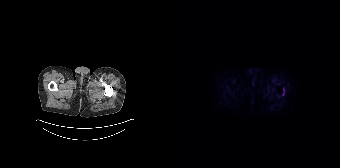
Coordinates are pixels of the whole 340×168 image, on the PET (right) panel. (showing 1 of 2 foci) Small PSMA-avid focus (2 to 4 PET voxels across) near (center x, center y): (283, 89).
modality: PSMA PET/CT | tracer: 18F-PSMA | view: axial